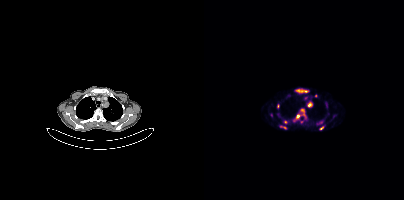
{"modality":"PSMA PET/CT","view":"axial","tracer":"68Ga-PSMA","image_size":[404,200],"boxes_on":"pet_panel","coord_format":"x0,y0,x1,y1","partial":true,"lesion_bboxes":[[297,89,308,92],[308,101,311,106],[277,104,279,108]],"small_foci_centers":[[297,116],[322,127],[285,121],[315,95],[302,109],[284,127]]}